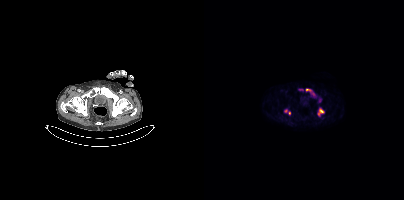
Coordinates are pixels of the whole 404×200 image, on the PET (right) panel. PSMA-avid tumor lesion bounding boxes:
| # | x0 | y0 | x1 | y1 |
|---|---|---|---|---|
| 1 | 317 | 108 | 324 | 116 |
| 2 | 306 | 89 | 311 | 91 |
Small PSMA-avid foci (2 to 4 PET voxels across) near (center x, center y): (285, 110); (313, 94); (289, 113).
Two-panel axial: CT | PSMA PET, [18F]PSMA-1007 tracer. Acquired on Siemens Biograph mCT Flow 20. PET matrix 200×200, 4.1 mm in-plane voxel size.